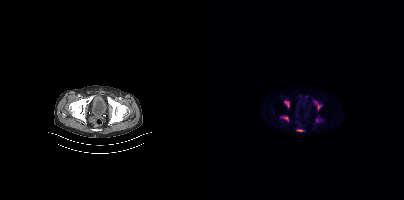
Left: CT. Right: PSMA PET, same axial level, [18F]PSMA-1007 tracer. Acquired on Siemens Biograph mCT Flow 20. Slice position z = -936 mm. PET matrix 200×200, 4.1 mm in-plane voxel size. Coordinates are pixels of the whole 404×200 image, on the PET (right) panel. (showing 5 of 6 foci) PSMA-avid tumor lesion bounding boxes (x0, y0)-(x1, y1): (284, 101)-(289, 107); (315, 102)-(320, 109); (283, 117)-(288, 120); (316, 118)-(318, 122); (297, 130)-(302, 131).